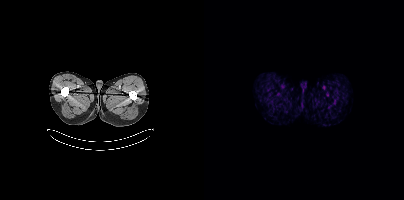
No tumor lesions annotated on this slice.